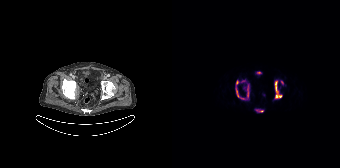
{"modality":"PSMA PET/CT","view":"axial","tracer":"18F-PSMA","image_size":[340,168],"boxes_on":"pet_panel","coord_format":"x0,y0,x1,y1","partial":true,"lesion_bboxes":[[235,80,249,99],[274,80,282,98],[241,80,245,82],[259,110,263,112]],"small_foci_centers":[[282,82]]}